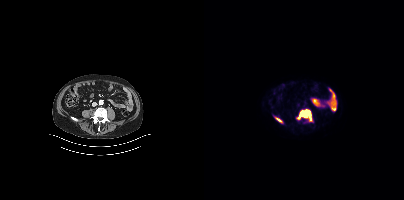
{"modality":"PSMA PET/CT","view":"axial","tracer":"18F","image_size":[404,200],"boxes_on":"pet_panel","coord_format":"x0,y0,x1,y1","lesion_bboxes":[[297,109,311,120],[276,118,281,122]]}